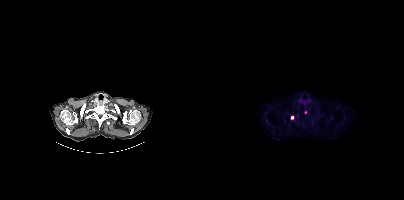
Technique: Left: CT. Right: PSMA PET, same axial level, 18F-PSMA tracer. acquired on Siemens Biograph mCT Flow 20. PET matrix 200×200, 4.1 mm in-plane voxel size.
Findings: Coordinates are pixels of the whole 404×200 image, on the PET (right) panel. (showing 1 of 2 foci) Small PSMA-avid focus (2 to 4 PET voxels across) near (center x, center y): (292, 117).